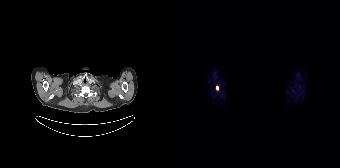
{"modality":"PSMA PET/CT","view":"axial","tracer":"18F-PSMA","image_size":[340,168],"boxes_on":"pet_panel","coord_format":"x0,y0,x1,y1","deidentification":"privacy mask (black rectangle)","lesion_bboxes":[[216,86,218,90]]}